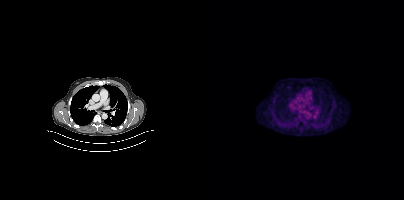
Paired axial CT (left) and PSMA PET (right), 18F tracer. Slice position z = -1024 mm. This slice has no annotated PSMA-avid lesion.